Paired axial CT (left) and PSMA PET (right), [18F]PSMA-1007 tracer. Slice 262 of 417. PET matrix 200×200, 4.1 mm in-plane voxel size.
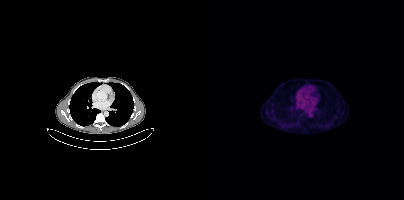
Negative for PSMA-avid disease on this slice.